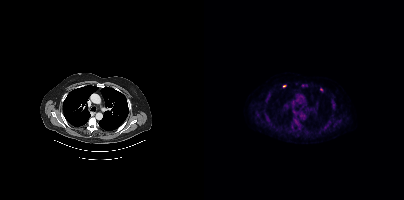
{"modality":"PSMA PET/CT","view":"axial","tracer":"[18F]PSMA-1007","image_size":[404,200],"boxes_on":"pet_panel","coord_format":"x0,y0,x1,y1","partial":true,"lesion_bboxes":[[291,124,293,128]],"small_foci_centers":[[284,85],[321,89]]}